modality: PSMA PET/CT | tracer: [18F]PSMA-1007 | view: axial
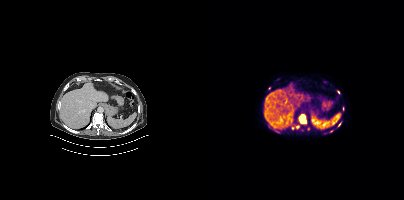
Coordinates are pixels of the whole 404×200 image, on the PET (right) panel. (showing 3 of 4 foci) PSMA-avid tumor lesion bounding box (x0,y0,x1,y1): [299,116,306,123]. Small PSMA-avid foci (2 to 4 PET voxels across) near (center x, center y): (338, 92); (297, 126).